Paired axial CT (left) and PSMA PET (right), 18F tracer. Slice position z = -659 mm.
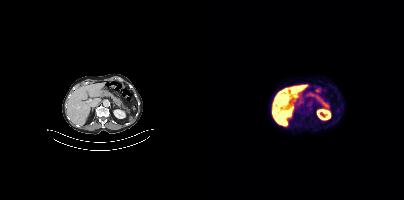
This slice has no annotated PSMA-avid lesion.